redaction: face masked with black rectangle | modality: PSMA PET/CT | tracer: 18F-PSMA | view: axial
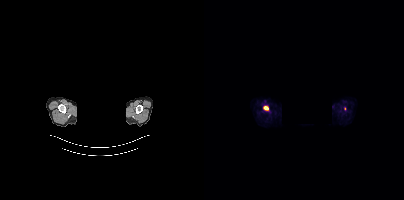
Coordinates are pixels of the whole 404×200 image, on the PET (right) panel. PSMA-avid tumor lesion bounding box (x0,y0,x1,y1): [263,105,268,110].